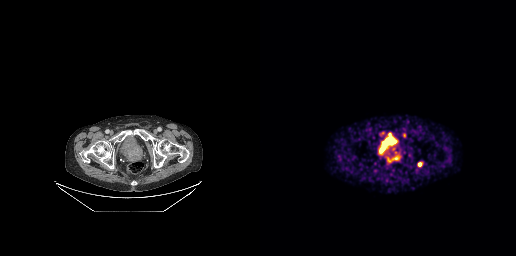
Technique: Two-panel axial: CT | PSMA PET, 68Ga tracer. acquired on GE Discovery 690.
Findings: Coordinates are pixels of the whole 516×256 image, on the PET (right) panel. PSMA-avid tumor lesion bounding boxes (x1, y1, x2, y2): x1=418 y1=162 x2=422 y2=166 | x1=379 y1=131 x2=384 y2=135 | x1=402 y1=133 x2=406 y2=137 | x1=392 y1=156 x2=398 y2=159. Small PSMA-avid foci (2 to 4 PET voxels across) near (center x, center y): (389, 159) | (393, 149) | (395, 152).